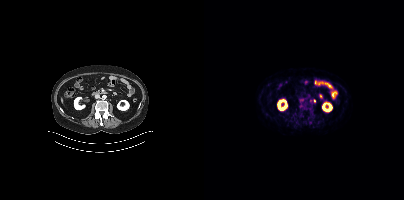
Left: CT. Right: PSMA PET, same axial level, [18F]PSMA-1007 tracer. Coordinates are pixels of the whole 404×200 image, on the PET (right) panel. (showing 1 of 2 foci) Small PSMA-avid focus (2 to 4 PET voxels across) near (center x, center y): (314, 100).